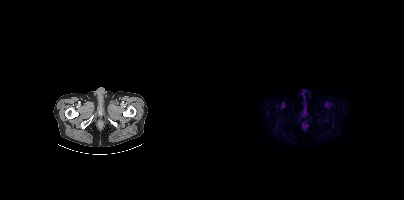
- Paired axial CT (left) and PSMA PET (right), 18F tracer
- slice position z = -1062 mm
Findings: This slice has no annotated PSMA-avid lesion.